Left: CT. Right: PSMA PET, same axial level, 18F-PSMA tracer. Acquired on Siemens Biograph mCT Flow 20. Slice 160 of 421. PET matrix 200×200, 4.1 mm in-plane voxel size.
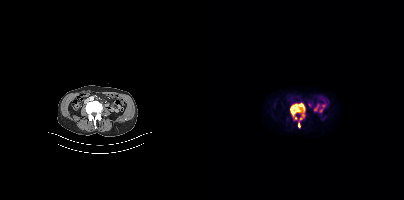
Coordinates are pixels of the whole 404×200 image, on the PET (right) panel. PSMA-avid tumor lesion bounding boxes:
| # | x0 | y0 | x1 | y1 |
|---|---|---|---|---|
| 1 | 290 | 103 | 305 | 128 |